Privacy masking over the head, with the pixels inside a rectangle set to black. Left: CT. Right: PSMA PET, same axial level, 68Ga tracer. Slice position z = -896 mm. PET matrix 200×200, 4.1 mm in-plane voxel size.
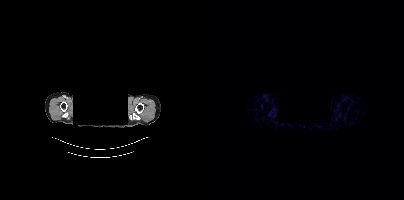
No PSMA-avid tumor lesions on this slice.